Left: CT. Right: PSMA PET, same axial level, 18F-PSMA tracer. Slice position z = -829 mm. PET matrix 200×200, 4.1 mm in-plane voxel size.
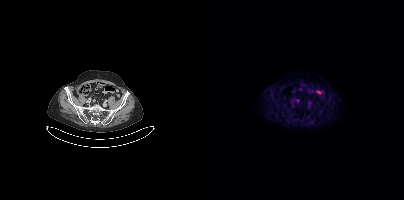
No PSMA-avid tumor lesions on this slice.